Technique: Two-panel axial: CT | PSMA PET, 18F-PSMA tracer.
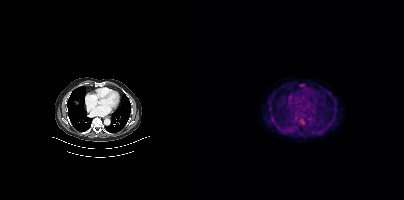
Findings: Coordinates are pixels of the whole 404×200 image, on the PET (right) panel. PSMA-avid tumor lesion bounding box (x1, y1, x2, y2): x1=300 y1=120 x2=304 y2=123.